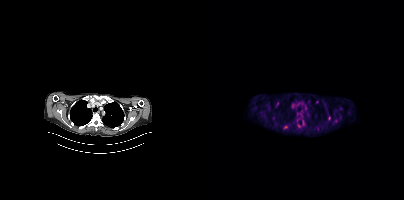
Coordinates are pixels of the whole 404×200 image, on the PET (right) panel. (showing 3 of 7 foci) PSMA-avid tumor lesion bounding box (x0,y0,x1,y1): [283,126,287,128]. Small PSMA-avid foci (2 to 4 PET voxels across) near (center x, center y): (329, 118) (298, 125).
modality: PSMA PET/CT | tracer: 18F-PSMA | view: axial | PET matrix: 200×200